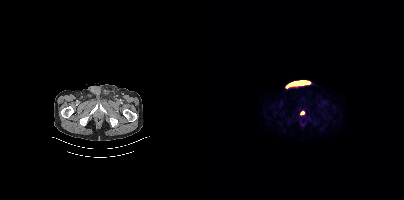
{"image_size":[404,200],"boxes_on":"pet_panel","coord_format":"x0,y0,x1,y1","lesion_bboxes":[[300,111,304,114]],"modality":"PSMA PET/CT","view":"axial","tracer":"18F"}